modality: PSMA PET/CT | tracer: 18F-PSMA | view: axial
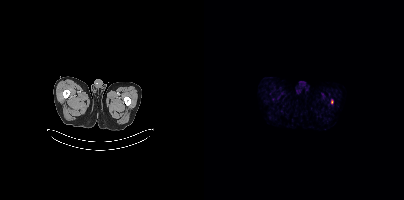
Coordinates are pixels of the whole 404×200 image, on the PET (right) panel. Small PSMA-avid focus (2 to 4 PET voxels across) near (center x, center y): (331, 101).